Technique: Two-panel axial: CT | PSMA PET, [18F]PSMA-1007 tracer. acquired on Siemens Biograph mCT Flow 20. PET matrix 200×200, 4.1 mm in-plane voxel size.
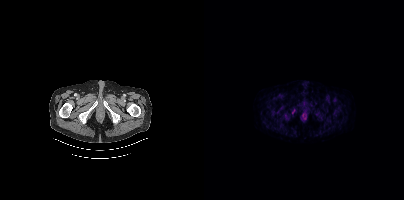
Findings: Only PSMA-avid lesion pieces thinner than 2 PET voxels on this slice (not listed).